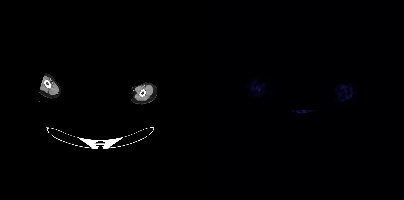
Paired axial CT (left) and PSMA PET (right), 18F tracer. Head region blanked for anonymization (face removed). Negative for PSMA-avid disease on this slice.